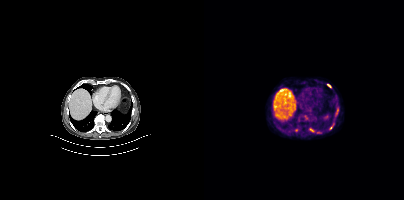
Coordinates are pixels of the whole 404×200 image, on the PET (right) panel. (showing 4 of 5 foci) PSMA-avid tumor lesion bounding box (x1, y1, x2, y2): x1=327 y1=84 x2=331 y2=87. Small PSMA-avid foci (2 to 4 PET voxels across) near (center x, center y): (311, 130); (330, 128); (318, 132).
modality: PSMA PET/CT | tracer: 18F-PSMA | view: axial | PET matrix: 200×200